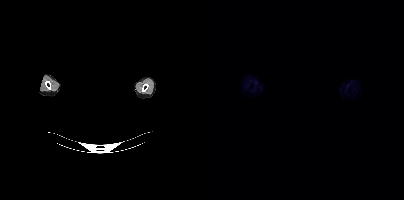
Negative for PSMA-avid disease on this slice. Paired axial CT (left) and PSMA PET (right), [18F]PSMA-1007 tracer. Slice 396 of 413. Any black rectangle over the head is a privacy mask, not anatomy.